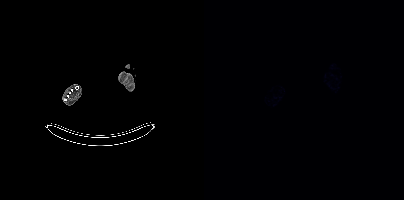
This slice has no annotated PSMA-avid lesion. Two-panel axial: CT | PSMA PET, 18F-PSMA tracer. Acquired on Siemens Biograph mCT Flow 20. Slice 13 of 963.